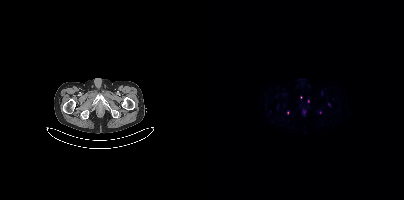
Two-panel axial: CT | PSMA PET, [68Ga]Ga-PSMA-11 tracer. Coordinates are pixels of the whole 404×200 image, on the PET (right) panel. (showing 3 of 5 foci) Small PSMA-avid foci (2 to 4 PET voxels across) near (center x, center y): (308, 101) | (329, 104) | (320, 112).